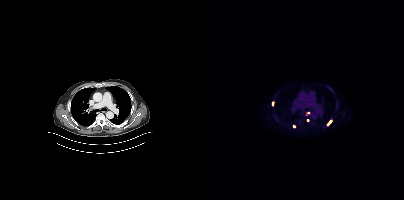
modality: PSMA PET/CT | tracer: 18F | view: axial | PET matrix: 200×200
Coordinates are pixels of the whole 404×200 image, on the PET (right) panel. (showing 3 of 5 foci) PSMA-avid tumor lesion bounding box (x0,y0,x1,y1): [327,120,331,125]. Small PSMA-avid foci (2 to 4 PET voxels across) near (center x, center y): (272, 103); (293, 126).